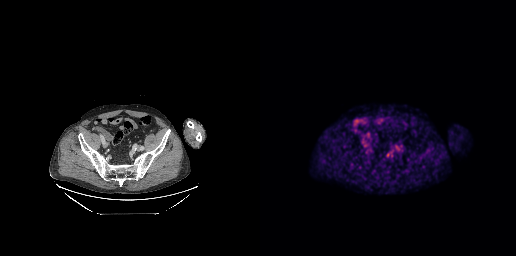
Findings: Coordinates are pixels of the whole 516×256 image, on the PET (right) panel. Small PSMA-avid focus (2 to 4 PET voxels across) near (center x, center y): (387, 154).
- Left: CT. Right: PSMA PET, same axial level, [18F]PSMA-1007 tracer
- acquired on GE Discovery 690
- PET matrix 256×256, 2.7 mm in-plane voxel size